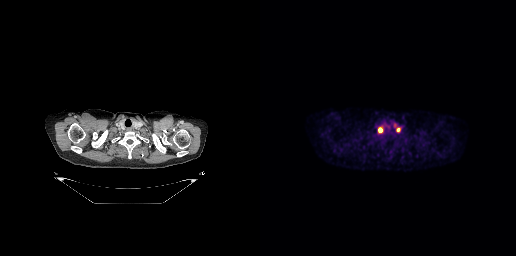
Two-panel axial: CT | PSMA PET, [18F]PSMA-1007 tracer. Acquired on GE Discovery 690. Slice position z = -129 mm. PET matrix 256×256, 2.7 mm in-plane voxel size. Coordinates are pixels of the whole 516×256 image, on the PET (right) panel. PSMA-avid tumor lesion bounding boxes (x1, y1, x2, y2): x1=378 y1=127 x2=382 y2=132 | x1=396 y1=128 x2=400 y2=131.